Paired axial CT (left) and PSMA PET (right), 18F-PSMA tracer. PET matrix 256×256, 2.7 mm in-plane voxel size.
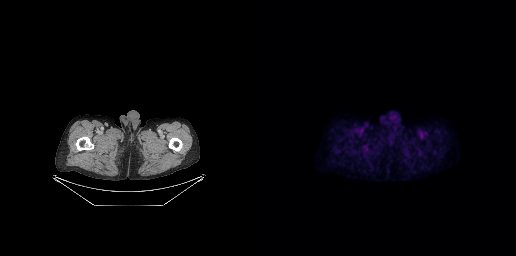
Negative for PSMA-avid disease on this slice.